Left: CT. Right: PSMA PET, same axial level, 18F tracer. Acquired on Siemens Biograph mCT Flow 20. Slice 296 of 409. PET matrix 200×200, 4.1 mm in-plane voxel size.
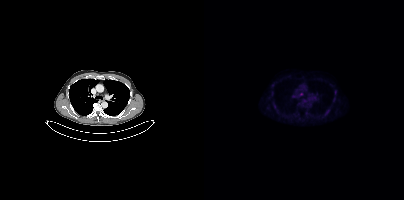
Coordinates are pixels of the whole 404×200 image, on the PET (right) panel. Small PSMA-avid focus (2 to 4 PET voxels across) near (center x, center y): (301, 93).